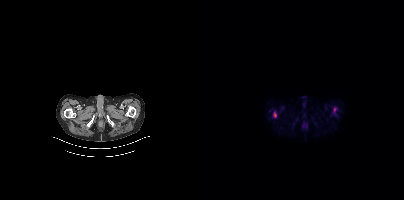
- Left: CT. Right: PSMA PET, same axial level, 18F-PSMA tracer
- slice 47 of 415
- PET matrix 200×200, 4.1 mm in-plane voxel size
Findings: Coordinates are pixels of the whole 404×200 image, on the PET (right) panel. PSMA-avid tumor lesion bounding boxes (x0, y0)-(x1, y1): (274, 112)-(276, 117) / (334, 107)-(337, 111).